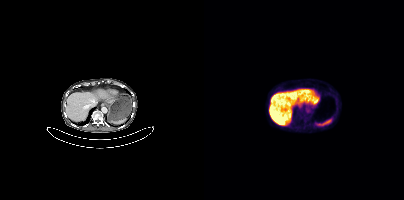
{"modality":"PSMA PET/CT","view":"axial","tracer":"18F","image_size":[404,200],"boxes_on":"pet_panel","coord_format":"x0,y0,x1,y1","psma_avid_lesions":false}